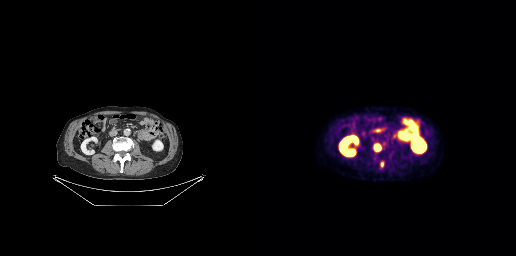
Left: CT. Right: PSMA PET, same axial level, [18F]PSMA-1007 tracer. Acquired on GE Discovery 690. PET matrix 256×256, 2.7 mm in-plane voxel size.
Coordinates are pixels of the whole 516×256 image, on the PET (right) panel. PSMA-avid tumor lesion bounding boxes (partial; 1 more focus not listed):
| # | x0 | y0 | x1 | y1 |
|---|---|---|---|---|
| 1 | 374 | 144 | 380 | 151 |
| 2 | 382 | 140 | 387 | 146 |
| 3 | 380 | 161 | 384 | 167 |
| 4 | 377 | 131 | 381 | 133 |